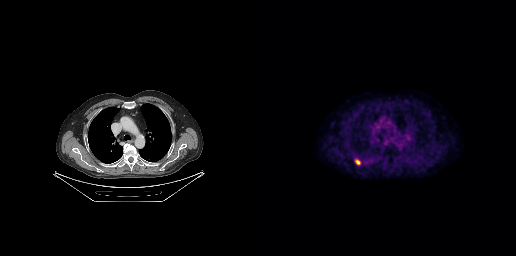
Left: CT. Right: PSMA PET, same axial level, 18F tracer. Slice position z = -251 mm. PET matrix 256×256, 2.7 mm in-plane voxel size. Coordinates are pixels of the whole 516×256 image, on the PET (right) panel. Small PSMA-avid focus (2 to 4 PET voxels across) near (center x, center y): (358, 162).